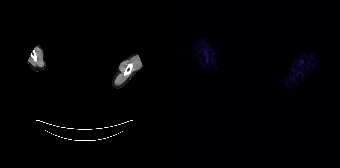
Technique: Paired axial CT (left) and PSMA PET (right), 68Ga-PSMA tracer. slice position z = -658 mm. PET matrix 168×168, 4.1 mm in-plane voxel size.
Note: De-identified by setting a box covering the face to black before release.
Findings: Negative for PSMA-avid disease on this slice.